- Two-panel axial: CT | PSMA PET, 18F-PSMA tracer
- acquired on Siemens Biograph mCT Flow 20
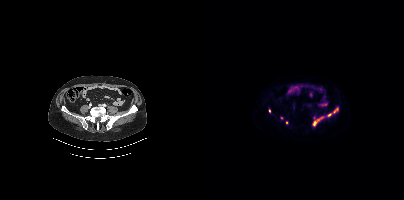
Findings: Coordinates are pixels of the whole 404×200 image, on the PET (right) panel. (showing 6 of 7 foci) PSMA-avid tumor lesion bounding boxes (x1, y1, x2, y2): x1=313 y1=116 x2=324 y2=125 / x1=333 y1=107 x2=338 y2=112. Small PSMA-avid foci (2 to 4 PET voxels across) near (center x, center y): (329, 114) / (269, 110) / (281, 117) / (286, 122).